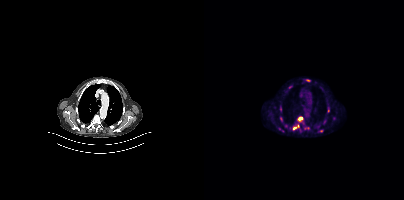
- Paired axial CT (left) and PSMA PET (right), 18F tracer
- slice position z = -1001 mm
- PET matrix 200×200, 4.1 mm in-plane voxel size
Findings: Coordinates are pixels of the whole 404×200 image, on the PET (right) panel. (showing 6 of 7 foci) PSMA-avid tumor lesion bounding boxes (x0,y0,x1,y1): [292,116,304,131] [304,127,309,129] [306,79,310,81]. Small PSMA-avid foci (2 to 4 PET voxels across) near (center x, center y): (280, 118) (325, 121) (321, 130).